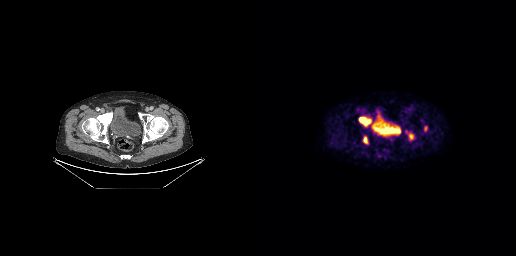
Technique: Left: CT. Right: PSMA PET, same axial level, 18F-PSMA tracer.
Findings: Coordinates are pixels of the whole 516×256 image, on the PET (right) panel. PSMA-avid tumor lesion bounding boxes (x0,y0,x1,y1): [359,117,371,126] [407,131,415,141] [363,136,367,143] [424,126,427,131].